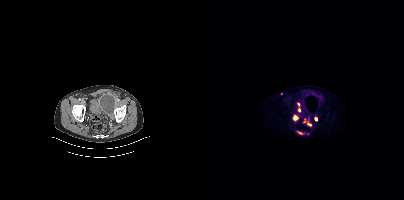
Findings: Coordinates are pixels of the whole 404×200 image, on the PET (right) panel. (showing 5 of 6 foci) PSMA-avid tumor lesion bounding boxes (x0, y0)-(x1, y1): (293, 115)-(298, 120) | (307, 123)-(311, 125). Small PSMA-avid foci (2 to 4 PET voxels across) near (center x, center y): (299, 109) | (316, 118) | (298, 104).
Technique: Paired axial CT (left) and PSMA PET (right), 18F tracer. acquired on Siemens Biograph mCT Flow 20. slice position z = -1496 mm.